- Left: CT. Right: PSMA PET, same axial level, 68Ga-PSMA tracer
- acquired on Siemens Biograph 64-4R TruePoint
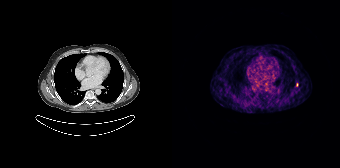
Findings: Only PSMA-avid lesion pieces thinner than 2 PET voxels on this slice (not listed).